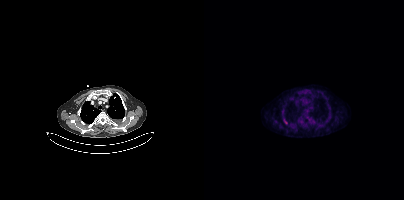
Paired axial CT (left) and PSMA PET (right), 18F tracer. Slice 324 of 425. PET matrix 200×200, 4.1 mm in-plane voxel size.
Coordinates are pixels of the whole 404×200 image, on the PET (right) panel. PSMA-avid tumor lesion bounding boxes:
| # | x0 | y0 | x1 | y1 |
|---|---|---|---|---|
| 1 | 284 | 119 | 287 | 124 |